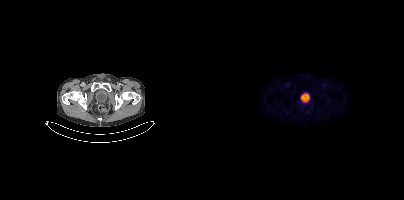
Findings: This slice has no annotated PSMA-avid lesion.
Technique: Left: CT. Right: PSMA PET, same axial level, 18F tracer.